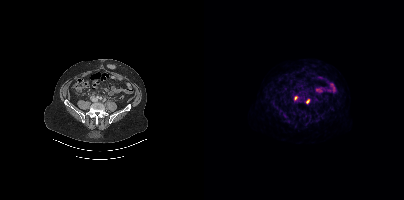
Coordinates are pixels of the whole 404×200 image, on the PET (right) panel. PSMA-avid tumor lesion bounding boxes:
| # | x0 | y0 | x1 | y1 |
|---|---|---|---|---|
| 1 | 294 | 96 | 297 | 100 |
Small PSMA-avid focus (2 to 4 PET voxels across) near (center x, center y): (307, 102).
Paired axial CT (left) and PSMA PET (right), 18F-PSMA tracer. Slice 147 of 435.